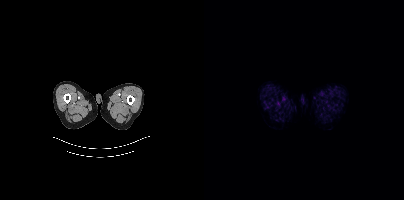
- Paired axial CT (left) and PSMA PET (right), [18F]PSMA-1007 tracer
- acquired on Siemens Biograph mCT Flow 20
- slice position z = -219 mm
- PET matrix 200×200, 4.1 mm in-plane voxel size
Findings: Negative for PSMA-avid disease on this slice.